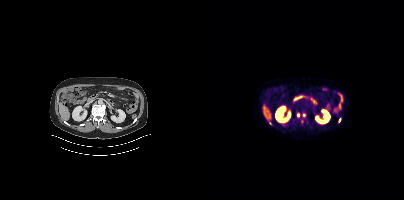
Findings: Coordinates are pixels of the whole 404×200 image, on the PET (right) panel. PSMA-avid tumor lesion bounding box (x1, y1, x2, y2): x1=339 y1=118 x2=340 y2=122. Small PSMA-avid foci (2 to 4 PET voxels across) near (center x, center y): (298, 115) / (303, 115) / (267, 117) / (269, 123).
- Paired axial CT (left) and PSMA PET (right), [18F]PSMA-1007 tracer
- slice 200 of 444
- PET matrix 200×200, 4.1 mm in-plane voxel size